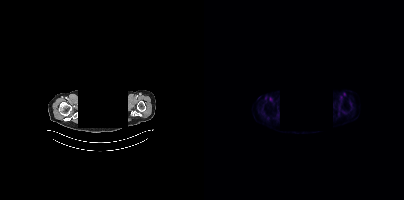
{"image_size":[404,200],"boxes_on":"pet_panel","coord_format":"x0,y0,x1,y1","psma_avid_lesions":false,"modality":"PSMA PET/CT","view":"axial","tracer":"[18F]PSMA-1007","redaction":"rectangular block over head set to black"}